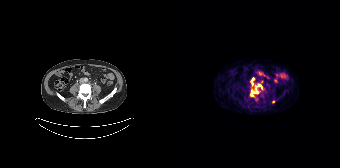
Coordinates are pixels of the whole 340×168 image, on the PET (right) panel. (showing 3 of 4 foci) PSMA-avid tumor lesion bounding box (x0, y0)-(x1, y1): (250, 83)-(262, 96). Small PSMA-avid foci (2 to 4 PET voxels across) near (center x, center y): (253, 79); (252, 84).